Technique: Left: CT. Right: PSMA PET, same axial level, 68Ga-PSMA tracer. slice 195 of 263. PET matrix 256×256, 2.7 mm in-plane voxel size.
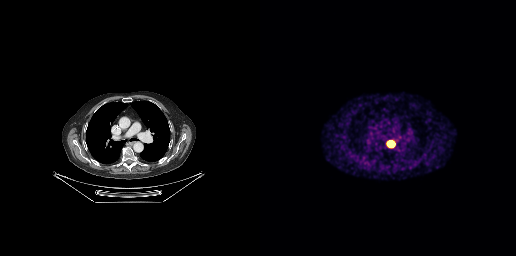
Findings: Coordinates are pixels of the whole 516×256 image, on the PET (right) panel. PSMA-avid tumor lesion bounding box (x0,y0,x1,y1): [387,142,393,146].